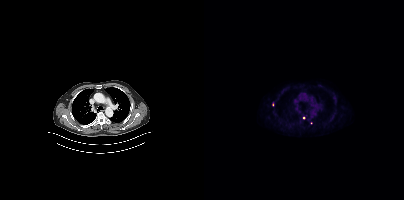
Only PSMA-avid lesion pieces thinner than 2 PET voxels on this slice (not listed).